Left: CT. Right: PSMA PET, same axial level, [68Ga]Ga-PSMA-11 tracer.
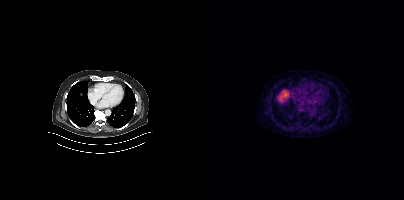
No PSMA-avid tumor lesions on this slice.